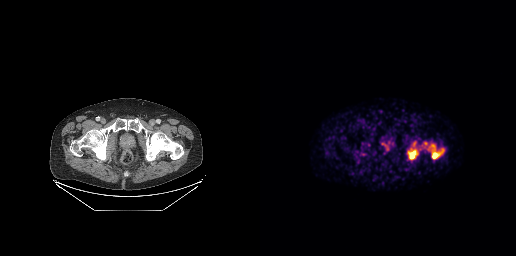
Coordinates are pixels of the whole 516×256 image, on the PET (right) panel. (showing 3 of 4 foci) PSMA-avid tumor lesion bounding boxes (x0,y0,x1,y1): [408,150,417,158] [432,150,443,158]. Small PSMA-avid focus (2 to 4 PET voxels across) near (center x, center y): (433, 146).